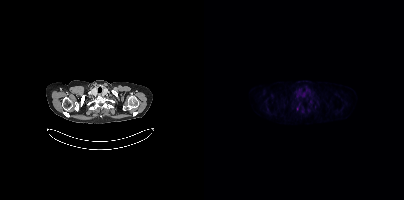
Only PSMA-avid lesion pieces thinner than 2 PET voxels on this slice (not listed).